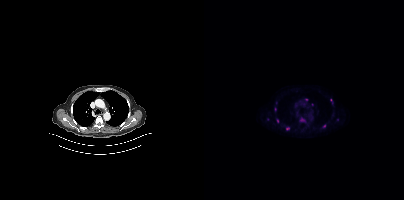
Technique: Two-panel axial: CT | PSMA PET, 18F-PSMA tracer. PET matrix 200×200, 4.1 mm in-plane voxel size.
Findings: Coordinates are pixels of the whole 404×200 image, on the PET (right) panel. (showing 2 of 4 foci) Small PSMA-avid foci (2 to 4 PET voxels across) near (center x, center y): (287, 128) / (306, 99).